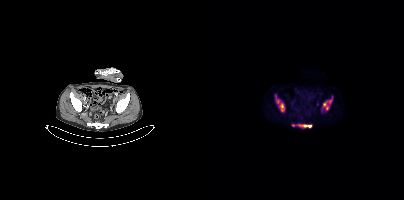
Coordinates are pixels of the whole 404×200 image, on the PET (right) panel. PSMA-avid tumor lesion bounding boxes (partial; 1 more focus not listed):
| # | x0 | y0 | x1 | y1 |
|---|---|---|---|---|
| 1 | 275 | 94 | 285 | 112 |
| 2 | 292 | 124 | 312 | 128 |
| 3 | 323 | 98 | 332 | 110 |
Paired axial CT (left) and PSMA PET (right), 18F-PSMA tracer. Acquired on Siemens Biograph mCT Flow 20. PET matrix 200×200, 4.1 mm in-plane voxel size.